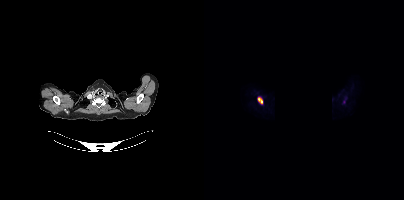
{"modality":"PSMA PET/CT","view":"axial","tracer":"18F-PSMA","image_size":[404,200],"boxes_on":"pet_panel","coord_format":"x0,y0,x1,y1","lesion_bboxes":[[258,97,262,103]],"deidentification":"region blacked out before release"}